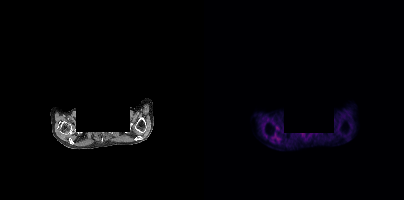
Left: CT. Right: PSMA PET, same axial level, [18F]PSMA-1007 tracer. Acquired on Siemens Biograph mCT Flow 20. Slice 331 of 389. PET matrix 200×200, 4.1 mm in-plane voxel size. A rectangle over the head was blacked out to remove identifiable facial features. This slice has no annotated PSMA-avid lesion.